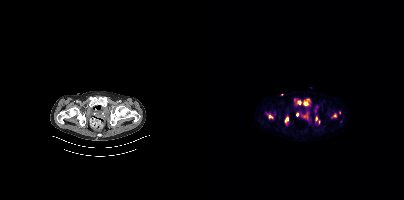
{"modality":"PSMA PET/CT","view":"axial","tracer":"18F","image_size":[404,200],"boxes_on":"pet_panel","coord_format":"x0,y0,x1,y1","partial":true,"lesion_bboxes":[[303,99,309,105],[285,117,288,123],[297,100,301,104]],"small_foci_centers":[[270,116],[316,118],[335,115],[297,113]]}